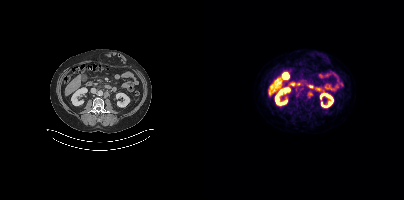
Coordinates are pixels of the whole 404×200 image, on the PET (right) panel. PSMA-avid tumor lesion bounding box (x1, y1, x2, y2): x1=306 y1=96 x2=310 y2=100. Small PSMA-avid foci (2 to 4 PET voxels across) near (center x, center y): (297, 95) | (309, 91).